- facial anatomy redacted by setting a rectangular region of the head to black
- Left: CT. Right: PSMA PET, same axial level, [18F]PSMA-1007 tracer
- acquired on Siemens Biograph mCT Flow 20
- PET matrix 200×200, 4.1 mm in-plane voxel size
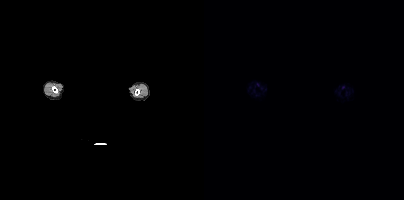
Findings: This slice has no annotated PSMA-avid lesion.